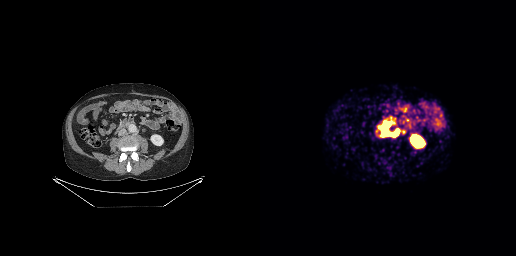
modality: PSMA PET/CT | tracer: [68Ga]Ga-PSMA-11 | view: axial | PET matrix: 256×256
Coordinates are pixels of the whole 516×256 image, on the PET (right) panel. PSMA-avid tumor lesion bounding box (x0,y0,x1,y1): [382,122,399,136]. Small PSMA-avid focus (2 to 4 PET voxels across) near (center x, center y): (402, 131).